Left: CT. Right: PSMA PET, same axial level, [68Ga]Ga-PSMA-11 tracer. PET matrix 200×200, 4.1 mm in-plane voxel size.
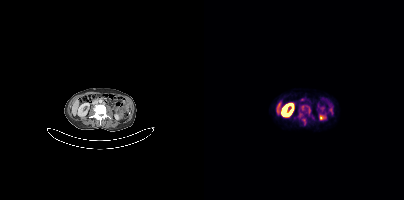
Coordinates are pixels of the whole 404×200 image, on the PET (right) panel. PSMA-avid tumor lesion bounding boxes (partial; 1 more focus not listed):
| # | x0 | y0 | x1 | y1 |
|---|---|---|---|---|
| 1 | 303 | 119 | 306 | 125 |